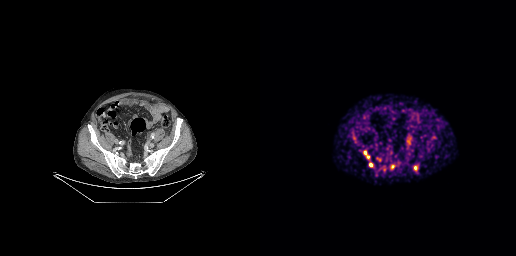
- Two-panel axial: CT | PSMA PET, [68Ga]Ga-PSMA-11 tracer
- acquired on GE Discovery 690
- PET matrix 256×256, 2.7 mm in-plane voxel size
Findings: Coordinates are pixels of the whole 516×256 image, on the PET (right) panel. Small PSMA-avid foci (2 to 4 PET voxels across) near (center x, center y): (370, 164); (415, 167); (365, 152); (368, 157); (392, 166).